Technique: Paired axial CT (left) and PSMA PET (right), 18F-PSMA tracer. slice position z = -356 mm. PET matrix 256×256, 2.7 mm in-plane voxel size.
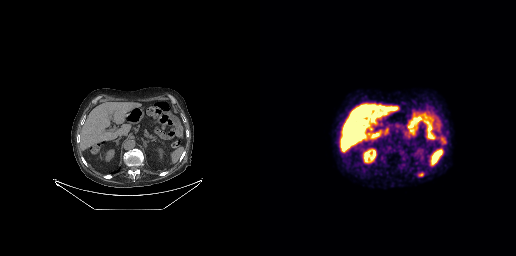
Findings: Coordinates are pixels of the whole 516×256 image, on the PET (right) panel. PSMA-avid tumor lesion bounding box (x0,y0,x1,y1): [418,172,423,176].